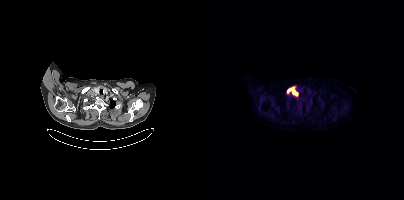
Technique: Two-panel axial: CT | PSMA PET, 18F tracer.
Findings: Coordinates are pixels of the whole 404×200 image, on the PET (right) panel. PSMA-avid tumor lesion bounding box (x0,y0,x1,y1): [287,87,297,95].